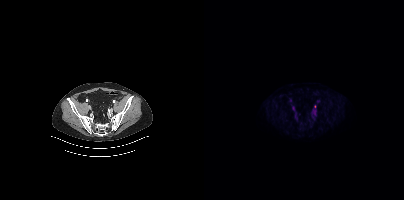
Findings: Only PSMA-avid lesion pieces thinner than 2 PET voxels on this slice (not listed).
- Paired axial CT (left) and PSMA PET (right), [18F]PSMA-1007 tracer
- PET matrix 200×200, 4.1 mm in-plane voxel size